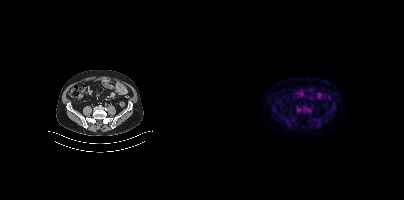
Two-panel axial: CT | PSMA PET, [18F]PSMA-1007 tracer. Slice position z = -764 mm.
Coordinates are pixels of the whole 404×200 image, on the PET (right) panel. PSMA-avid tumor lesion bounding boxes:
| # | x0 | y0 | x1 | y1 |
|---|---|---|---|---|
| 1 | 296 | 107 | 300 | 112 |